modality: PSMA PET/CT | tracer: 18F-PSMA | view: axial
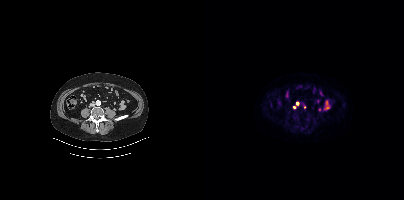
Coordinates are pixels of the whole 404×200 image, on the PET (right) panel. (showing 2 of 3 foci) Small PSMA-avid foci (2 to 4 PET voxels across) near (center x, center y): (297, 103); (304, 107).